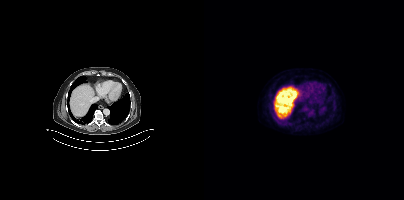
No tumor lesions annotated on this slice.